Paired axial CT (left) and PSMA PET (right), [68Ga]Ga-PSMA-11 tracer.
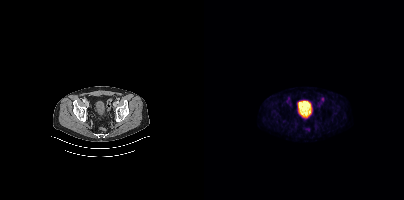
Coordinates are pixels of the whole 404×200 image, on the PET (right) panel. Small PSMA-avid focus (2 to 4 PET voxels across) near (center x, center y): (322, 98).